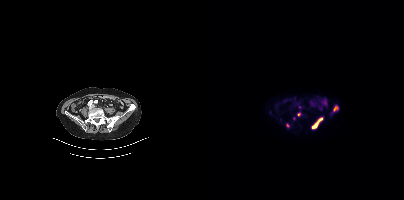
Coordinates are pixels of the whole 404×200 image, on the PET (right) panel. PSMA-avid tumor lesion bounding boxes (partial; 1 more focus not listed):
| # | x0 | y0 | x1 | y1 |
|---|---|---|---|---|
| 1 | 333 | 105 | 338 | 111 |
| 2 | 312 | 122 | 318 | 128 |
Small PSMA-avid foci (2 to 4 PET voxels across) near (center x, center y): (321, 118); (298, 114); (294, 118).
Paired axial CT (left) and PSMA PET (right), [68Ga]Ga-PSMA-11 tracer.